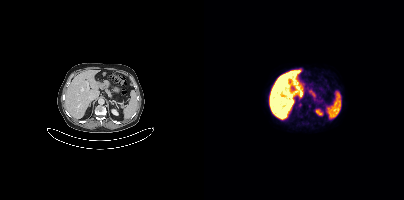
modality: PSMA PET/CT | tracer: 18F-PSMA | view: axial | PET matrix: 200×200
Coordinates are pixels of the whole 404×200 image, on the PET (right) panel. (showing 1 of 2 foci) Small PSMA-avid focus (2 to 4 PET voxels across) near (center x, center y): (309, 105).